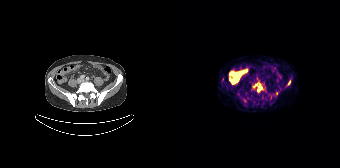
- Paired axial CT (left) and PSMA PET (right), 68Ga tracer
- slice position z = -1064 mm
- PET matrix 168×168, 4.1 mm in-plane voxel size
Findings: Coordinates are pixels of the whole 340×168 image, on the PET (right) panel. PSMA-avid tumor lesion bounding boxes (x1, y1, x2, y2): x1=253 y1=83 x2=262 y2=91; x1=287 y1=80 x2=290 y2=85. Small PSMA-avid foci (2 to 4 PET voxels across) near (center x, center y): (276, 93); (244, 100).